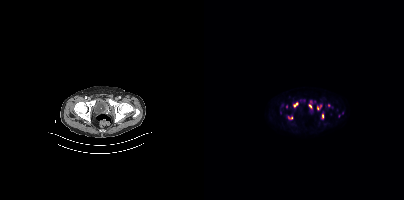
Coordinates are pixels of the whole 404×200 image, on the PET (right) panel. (showing 5 of 7 foci) PSMA-avid tumor lesion bounding boxes (x0,y0,x1,y1): [288,116,292,119], [318,105,321,109]. Small PSMA-avid foci (2 to 4 PET voxels across) near (center x, center y): (295, 104), (310, 106), (322, 116).
modality: PSMA PET/CT | tracer: 18F-PSMA | view: axial